Technique: Left: CT. Right: PSMA PET, same axial level, 18F-PSMA tracer. PET matrix 200×200, 4.1 mm in-plane voxel size.
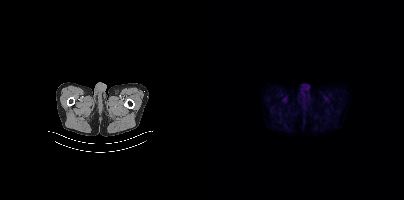
Findings: This slice has no annotated PSMA-avid lesion.